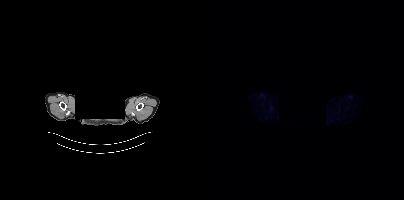
{"modality":"PSMA PET/CT","view":"axial","tracer":"18F","image_size":[404,200],"boxes_on":"pet_panel","coord_format":"x0,y0,x1,y1","psma_avid_lesions":false,"redaction":"head region blanked (face removed)"}